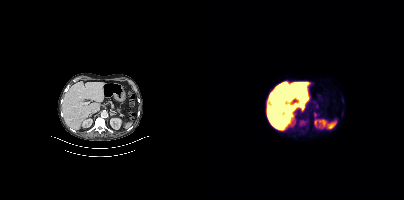
Paired axial CT (left) and PSMA PET (right), 18F tracer.
Coordinates are pixels of the whole 404×200 image, on the PET (right) panel. PSMA-avid tumor lesion bounding boxes:
| # | x0 | y0 | x1 | y1 |
|---|---|---|---|---|
| 1 | 300 | 120 | 307 | 126 |
| 2 | 342 | 97 | 343 | 102 |